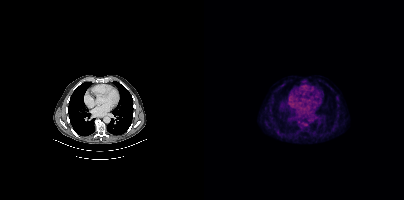
{"modality":"PSMA PET/CT","view":"axial","tracer":"18F","image_size":[404,200],"boxes_on":"pet_panel","coord_format":"x0,y0,x1,y1","lesion_bboxes":[],"small_foci_centers":[[282,84]]}